modality: PSMA PET/CT | tracer: [18F]PSMA-1007 | view: axial | PET matrix: 200×200
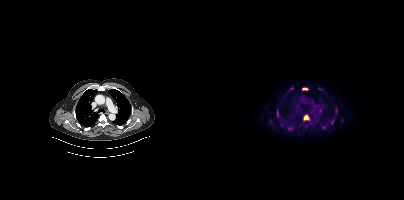
Coordinates are pixels of the whole 404×200 image, on the PET (right) panel. PSMA-avid tumor lesion bounding boxes (x0, y0)-(x1, y1): (303, 115)-(309, 121); (287, 127)-(293, 130); (302, 87)-(308, 90); (335, 107)-(337, 115); (322, 124)-(326, 129); (305, 124)-(309, 128); (277, 110)-(278, 117). Small PSMA-avid foci (2 to 4 PET voxels across) near (center x, center y): (332, 122); (291, 88); (342, 120).